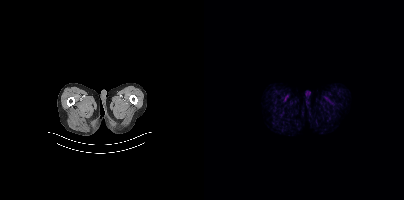
Two-panel axial: CT | PSMA PET, 18F tracer. Acquired on Siemens Biograph mCT Flow 20. Negative for PSMA-avid disease on this slice.